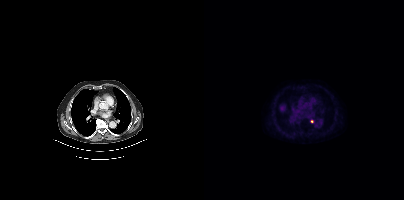
{"modality":"PSMA PET/CT","view":"axial","tracer":"18F-PSMA","image_size":[404,200],"boxes_on":"pet_panel","coord_format":"x0,y0,x1,y1","lesion_bboxes":[],"small_foci_centers":[[311,121]]}